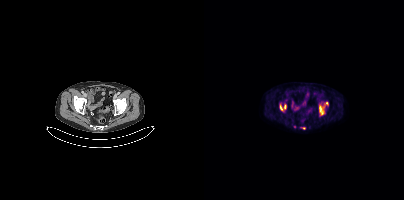
Coordinates are pixels of the whole 404×200 image, on the PET (right) panel. PSMA-avid tumor lesion bounding boxes (x1, y1, x2, y2): x1=319 y1=101 x2=328 y2=115 / x1=279 y1=103 x2=286 y2=111 / x1=301 y1=127 x2=305 y2=129. Two-panel axial: CT | PSMA PET, [18F]PSMA-1007 tracer. Slice 91 of 415.